- Two-panel axial: CT | PSMA PET, 18F tracer
- slice 206 of 409
- PET matrix 200×200, 4.1 mm in-plane voxel size
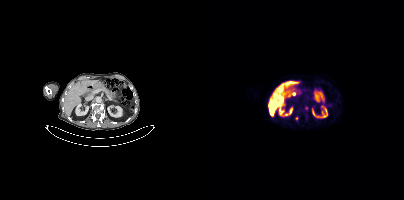
Findings: Coordinates are pixels of the whole 404×200 image, on the PET (right) panel. (showing 2 of 3 foci) Small PSMA-avid foci (2 to 4 PET voxels across) near (center x, center y): (306, 108) / (296, 118).